Facial anatomy redacted by setting a rectangular region of the head to black. Left: CT. Right: PSMA PET, same axial level, [18F]PSMA-1007 tracer. Slice 407 of 429.
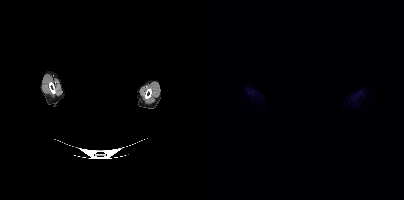
Negative for PSMA-avid disease on this slice.